Two-panel axial: CT | PSMA PET, [18F]PSMA-1007 tracer. Acquired on Siemens Biograph mCT Flow 20.
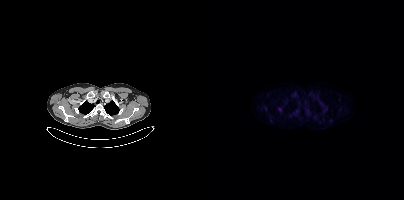
Coordinates are pixels of the whole 404×200 image, on the PET (right) panel. Small PSMA-avid focus (2 to 4 PET voxels across) near (center x, center y): (279, 109).